Left: CT. Right: PSMA PET, same axial level, 68Ga-PSMA tracer. Acquired on Siemens Biograph mCT Flow 20.
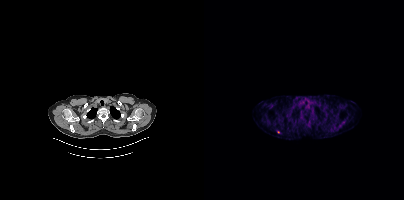
Coordinates are pixels of the whole 404×200 image, on the PET (right) panel. Small PSMA-avid focus (2 to 4 PET voxels across) near (center x, center y): (278, 132).